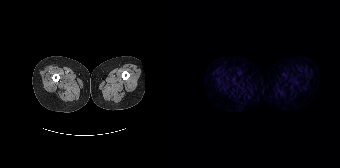
No tumor lesions annotated on this slice.